Technique: Two-panel axial: CT | PSMA PET, 18F-PSMA tracer. acquired on Siemens Biograph mCT Flow 20.
Note: The head region is masked for de-identification.
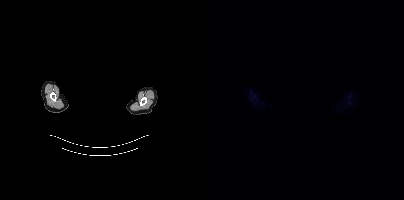
Findings: This slice has no annotated PSMA-avid lesion.